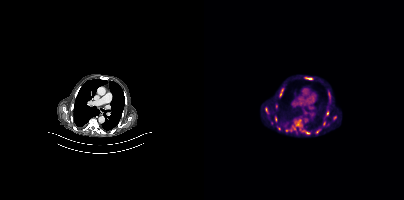
{"modality":"PSMA PET/CT","view":"axial","tracer":"18F-PSMA","image_size":[404,200],"boxes_on":"pet_panel","coord_format":"x0,y0,x1,y1","lesion_bboxes":[[291,120,301,130],[280,87,284,93],[265,107,268,113],[275,116,277,121],[326,111,328,115]],"small_foci_centers":[[276,106],[335,117],[324,123],[271,123],[307,132]]}